Two-panel axial: CT | PSMA PET, 68Ga tracer.
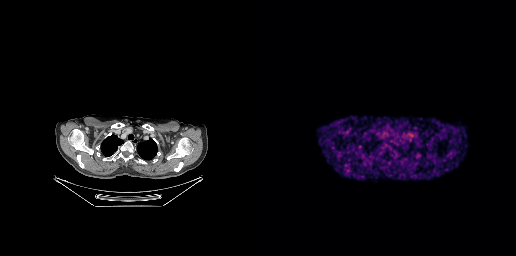
Negative for PSMA-avid disease on this slice.